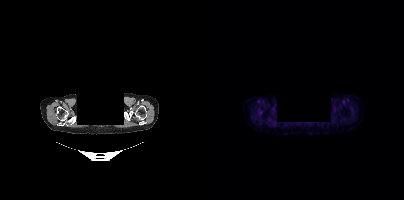
This slice has no annotated PSMA-avid lesion. Paired axial CT (left) and PSMA PET (right), [18F]PSMA-1007 tracer. Slice position z = -295 mm. Any black rectangle over the head is a privacy mask, not anatomy.